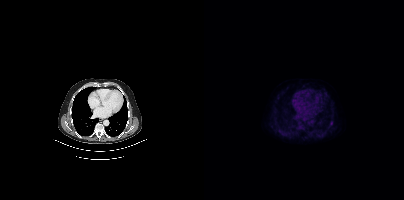
{"modality":"PSMA PET/CT","view":"axial","tracer":"[18F]PSMA-1007","image_size":[404,200],"boxes_on":"pet_panel","coord_format":"x0,y0,x1,y1","lesion_bboxes":[[330,121,332,125]]}